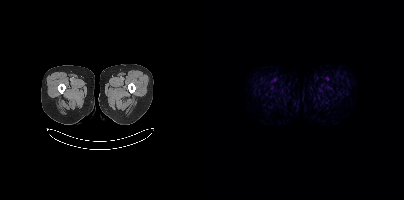
{"modality":"PSMA PET/CT","view":"axial","tracer":"[18F]PSMA-1007","image_size":[404,200],"boxes_on":"pet_panel","coord_format":"x0,y0,x1,y1","psma_avid_lesions":false}